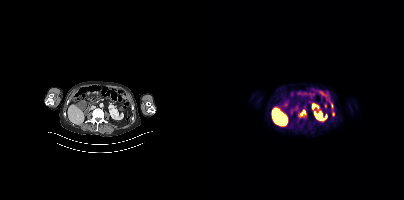
Two-panel axial: CT | PSMA PET, 18F tracer. Coordinates are pixels of the whole 404×200 image, on the PET (right) panel. PSMA-avid tumor lesion bounding boxes (x0,y0,x1,y1): [300,110,305,115], [331,104,333,108]. Small PSMA-avid focus (2 to 4 PET voxels across) near (center x, center y): (333, 113).